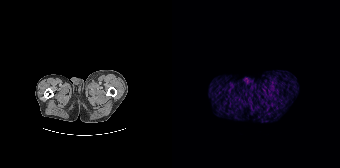
This slice has no annotated PSMA-avid lesion.